modality: PSMA PET/CT | tracer: [18F]PSMA-1007 | view: axial
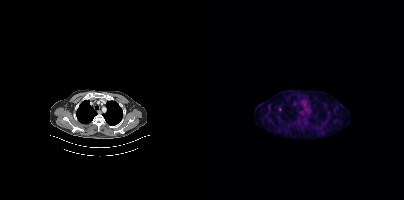
Coordinates are pixels of the whole 404×200 image, on the PET (right) panel. Small PSMA-avid focus (2 to 4 PET voxels across) near (center x, center y): (279, 109).